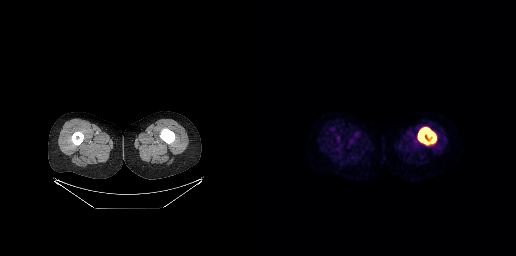
Coordinates are pixels of the whole 516×256 image, on the PET (right) panel. PSMA-avid tumor lesion bounding boxes:
| # | x0 | y0 | x1 | y1 |
|---|---|---|---|---|
| 1 | 418 | 127 | 436 | 144 |
Paired axial CT (left) and PSMA PET (right), 18F tracer. PET matrix 256×256, 2.7 mm in-plane voxel size.